Left: CT. Right: PSMA PET, same axial level, [18F]PSMA-1007 tracer. Acquired on Siemens Biograph mCT Flow 20.
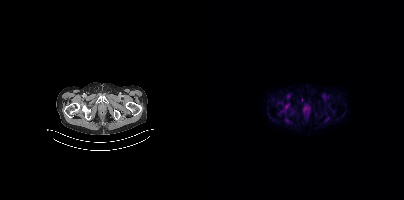
Only PSMA-avid lesion pieces thinner than 2 PET voxels on this slice (not listed).